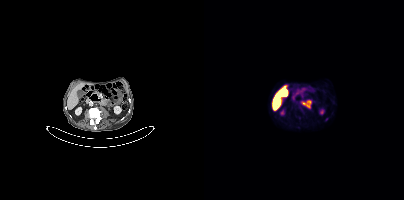
Technique: Two-panel axial: CT | PSMA PET, 18F tracer. acquired on Siemens Biograph mCT Flow 20. slice 144 of 354. PET matrix 200×200, 4.1 mm in-plane voxel size.
Findings: No tumor lesions annotated on this slice.